Paired axial CT (left) and PSMA PET (right), 18F tracer. Acquired on Siemens Biograph mCT Flow 20. Slice 24 of 375.
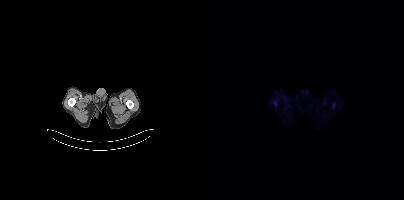
This slice has no annotated PSMA-avid lesion.